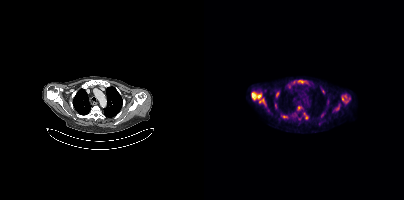
Coordinates are pixels of the whole 404×200 image, on the PET (right) panel. (showing 10 of 13 foci) PSMA-avid tumor lesion bounding boxes (x0,y0,x1,y1): [251,92,261,99], [342,95,348,102], [297,80,305,83], [259,99,266,106], [276,91,279,97], [282,115,287,118], [297,106,300,110], [304,113,307,119]. Small PSMA-avid foci (2 to 4 PET voxels across) near (center x, center y): (275, 105), (337, 108).